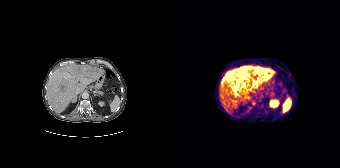
Findings: Coordinates are pixels of the whole 340×168 image, on the PET (right) panel. (showing 7 of 8 foci) PSMA-avid tumor lesion bounding boxes (x1, y1, x2, y2): x1=237 y1=66 x2=261 y2=83 / x1=229 y1=79 x2=245 y2=96 / x1=263 y1=68 x2=270 y2=79 / x1=222 y1=75 x2=229 y2=82 / x1=252 y1=80 x2=257 y2=85 / x1=230 y1=70 x2=234 y2=74. Small PSMA-avid focus (2 to 4 PET voxels across) near (center x, center y): (253, 103).
Technique: Two-panel axial: CT | PSMA PET, 68Ga tracer. slice position z = -230 mm. PET matrix 168×168, 4.1 mm in-plane voxel size.